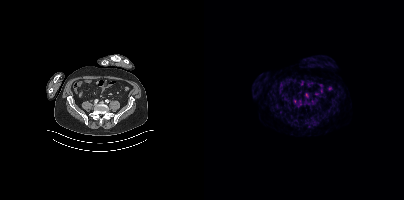
{"modality":"PSMA PET/CT","view":"axial","tracer":"68Ga-PSMA","image_size":[404,200],"boxes_on":"pet_panel","coord_format":"x0,y0,x1,y1","psma_avid_lesions":false}